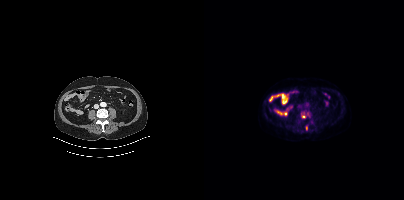
Findings: Coordinates are pixels of the whole 404×200 image, on the PET (right) panel. Small PSMA-avid foci (2 to 4 PET voxels across) near (center x, center y): (306, 128), (303, 116).
Technique: Paired axial CT (left) and PSMA PET (right), [18F]PSMA-1007 tracer. acquired on Siemens Biograph mCT Flow 20. slice 148 of 407.